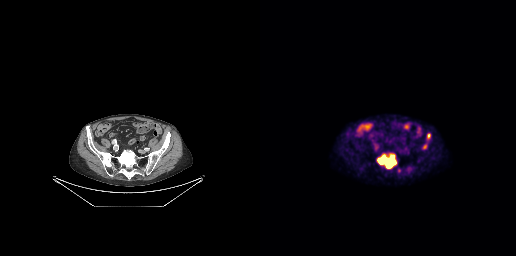
Coordinates are pixels of the whole 516×256 image, on the PET (right) panel. (showing 2 of 3 foci) PSMA-avid tumor lesion bounding boxes (x1, y1, x2, y2): x1=378 y1=155 x2=396 y2=168 | x1=427 y1=133 x2=430 y2=139.